Left: CT. Right: PSMA PET, same axial level, 18F tracer. Acquired on Siemens Biograph mCT Flow 20. Slice position z = -868 mm.
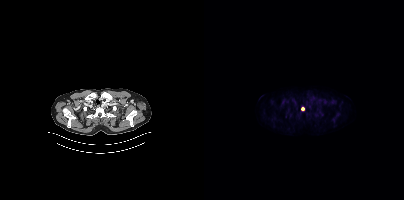
Coordinates are pixels of the whole 404×200 image, on the PET (right) panel. Small PSMA-avid focus (2 to 4 PET voxels across) near (center x, center y): (302, 108).